- Two-panel axial: CT | PSMA PET, [18F]PSMA-1007 tracer
- acquired on Siemens Biograph mCT Flow 20
- slice position z = -1075 mm
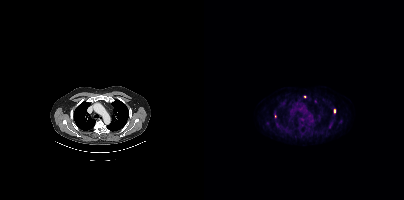
Findings: Coordinates are pixels of the whole 404×200 image, on the PET (right) panel. (showing 3 of 4 foci) Small PSMA-avid foci (2 to 4 PET voxels across) near (center x, center y): (334, 110); (304, 96); (275, 116).